- Paired axial CT (left) and PSMA PET (right), 18F-PSMA tracer
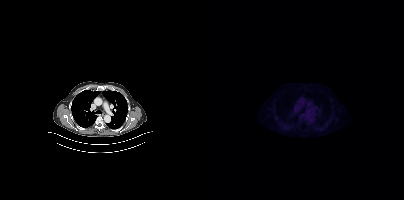
Findings: No PSMA-avid tumor lesions on this slice.